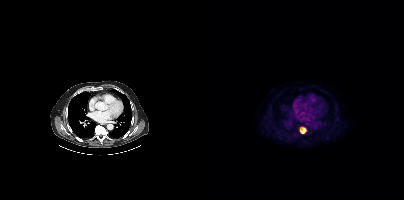
Coordinates are pixels of the whole 404×200 image, on the PET (right) panel. PSMA-avid tumor lesion bounding box (x1, y1, x2, y2): x1=300 y1=127 x2=306 y2=133.